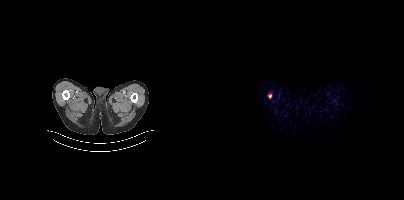
{"modality":"PSMA PET/CT","view":"axial","tracer":"18F-PSMA","image_size":[404,200],"boxes_on":"pet_panel","coord_format":"x0,y0,x1,y1","lesion_bboxes":[[268,94,271,98]]}